Two-panel axial: CT | PSMA PET, [68Ga]Ga-PSMA-11 tracer. Acquired on Siemens Biograph mCT Flow 20. Slice position z = 466 mm.
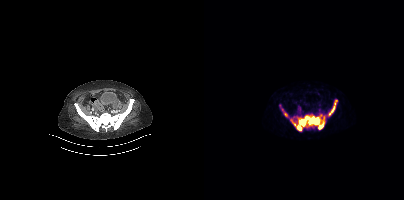
Coordinates are pixels of the whole 404×200 image, on the PET (right) panel. PSMA-avid tumor lesion bounding boxes (x0,y0,x1,y1): [292,114,325,130]; [328,100,337,115]; [279,104,287,117].